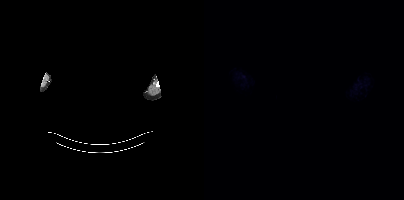
No tumor lesions annotated on this slice. Head region blanked for anonymization (face removed). Paired axial CT (left) and PSMA PET (right), [18F]PSMA-1007 tracer. Acquired on Siemens Biograph mCT Flow 20. Slice 378 of 383. PET matrix 200×200, 4.1 mm in-plane voxel size.